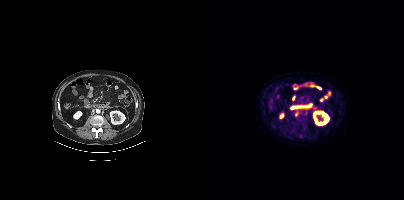
Coordinates are pixels of the whole 404×200 image, on the PET (right) panel. Small PSMA-avid focus (2 to 4 PET voxels across) near (center x, center y): (296, 114).